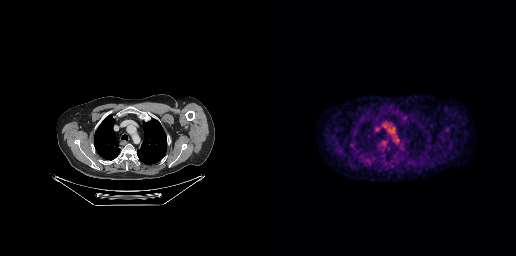
Findings: No tumor lesions annotated on this slice.
Technique: Two-panel axial: CT | PSMA PET, [18F]PSMA-1007 tracer. PET matrix 256×256, 2.7 mm in-plane voxel size.